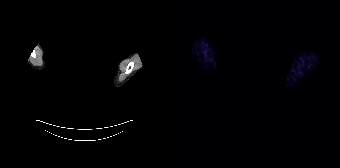
redaction: head region blacked out before release | modality: PSMA PET/CT | tracer: 68Ga | view: axial
No PSMA-avid tumor lesions on this slice.